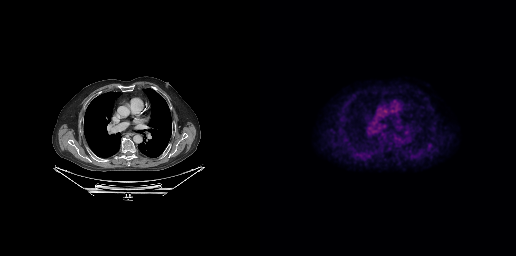
No PSMA-avid tumor lesions on this slice.